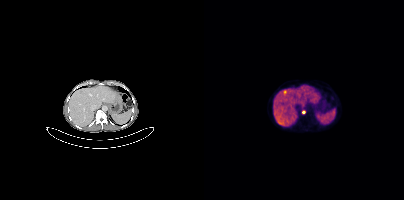
Coordinates are pixels of the whole 404×200 image, on the PET (right) panel. Small PSMA-avid focus (2 to 4 PET voxels across) near (center x, center y): (303, 112). Two-panel axial: CT | PSMA PET, 68Ga-PSMA tracer.